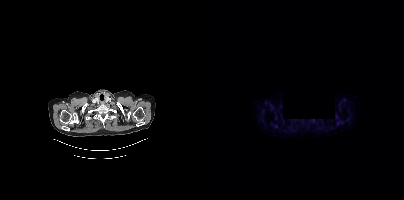
{"modality":"PSMA PET/CT","view":"axial","tracer":"18F-PSMA","image_size":[404,200],"boxes_on":"pet_panel","coord_format":"x0,y0,x1,y1","de-identification":"rectangular block set to black","psma_avid_lesions":false}